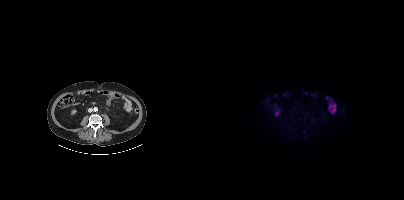
No PSMA-avid tumor lesions on this slice.